Face de-identified by blanking a block of the head. Left: CT. Right: PSMA PET, same axial level, 18F tracer. Acquired on Siemens Biograph mCT Flow 20. PET matrix 200×200, 4.1 mm in-plane voxel size.
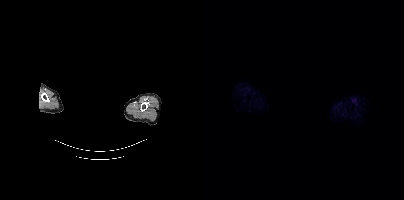
This slice has no annotated PSMA-avid lesion.